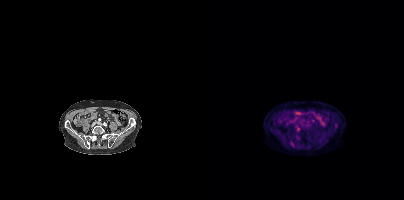
Coordinates are pixels of the whole 404×200 image, on the PET (right) panel. Small PSMA-avid foci (2 to 4 PET voxels across) near (center x, center y): (297, 128), (291, 144), (336, 125).